de-identification: rectangular block set to black | modality: PSMA PET/CT | tracer: 68Ga-PSMA | view: axial
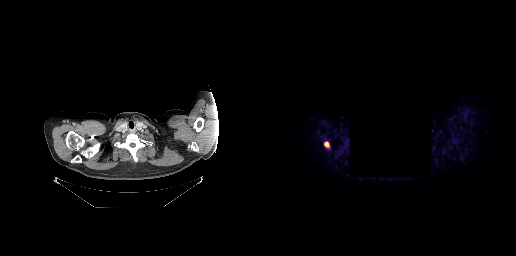
Coordinates are pixels of the whole 516×256 image, on the PET (right) panel. PSMA-avid tumor lesion bounding box (x0,y0,x1,y1): [324,141,329,148].